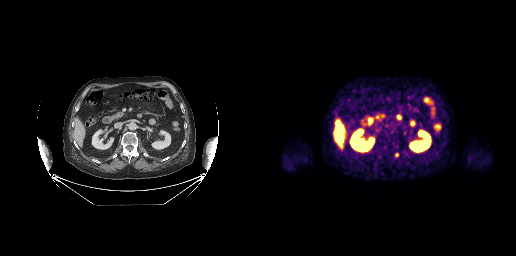
Coordinates are pixels of the whole 516×256 image, on the PET (right) panel. Small PSMA-avid focus (2 to 4 PET voxels across) near (center x, center y): (396, 154).